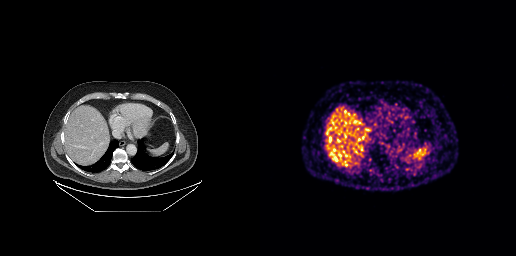
Negative for PSMA-avid disease on this slice.